De-identified by setting a box covering the face to black before release.
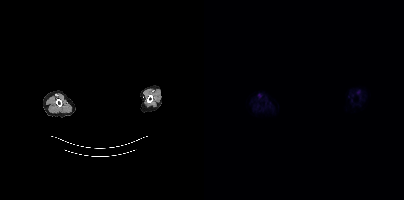
No PSMA-avid tumor lesions on this slice.